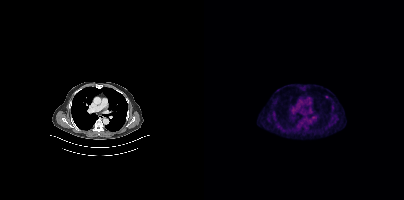
Findings: No tumor lesions annotated on this slice.
- Two-panel axial: CT | PSMA PET, 18F-PSMA tracer
- acquired on Siemens Biograph mCT Flow 20
- slice position z = -559 mm
- PET matrix 200×200, 4.1 mm in-plane voxel size